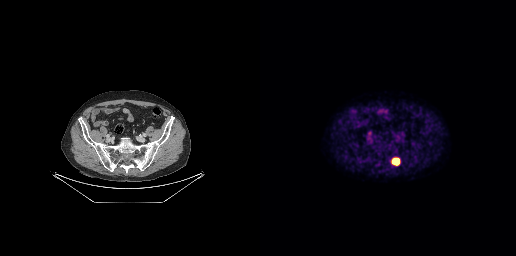
Coordinates are pixels of the whole 516×256 image, on the PET (right) panel. PSMA-avid tumor lesion bounding box (x0, y0)-(x1, y1): (392, 158)-(399, 164).